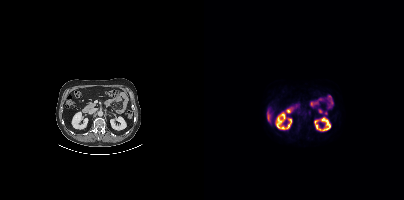
{"modality":"PSMA PET/CT","view":"axial","tracer":"18F-PSMA","image_size":[404,200],"boxes_on":"pet_panel","coord_format":"x0,y0,x1,y1","lesion_bboxes":[],"small_foci_centers":[[309,112]]}